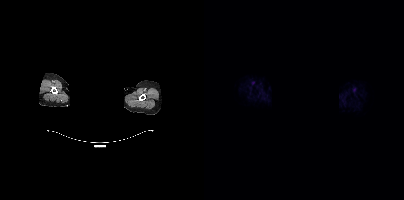
Two-panel axial: CT | PSMA PET, [18F]PSMA-1007 tracer. Acquired on Siemens Biograph mCT Flow 20. A rectangular block over the head has been blanked out for de-identification. No tumor lesions annotated on this slice.